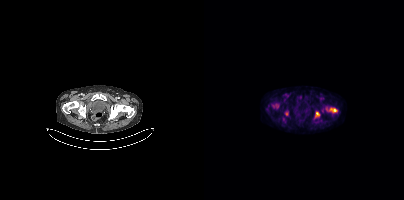
Technique: Paired axial CT (left) and PSMA PET (right), [18F]PSMA-1007 tracer. acquired on Siemens Biograph mCT Flow 20.
Findings: Coordinates are pixels of the whole 404×200 image, on the PET (right) panel. PSMA-avid tumor lesion bounding boxes (x0,y0,x1,y1): [330,108,337,112]; [315,112,319,116]. Small PSMA-avid focus (2 to 4 PET voxels across) near (center x, center y): (286, 113).